Left: CT. Right: PSMA PET, same axial level, 18F tracer. PET matrix 200×200, 4.1 mm in-plane voxel size.
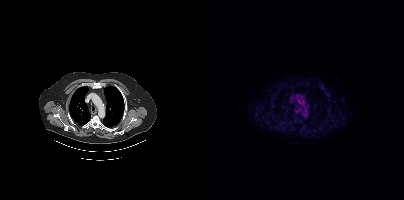
No PSMA-avid tumor lesions on this slice.